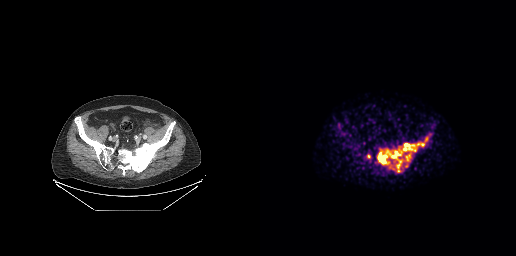
{"modality":"PSMA PET/CT","view":"axial","tracer":"68Ga","image_size":[516,256],"boxes_on":"pet_panel","coord_format":"x0,y0,x1,y1","partial":true,"lesion_bboxes":[[377,143,424,172],[406,154,410,160]],"small_foci_centers":[[426,138],[368,156]]}